- Two-panel axial: CT | PSMA PET, 18F-PSMA tracer
- acquired on Siemens Biograph mCT Flow 20
- slice position z = -974 mm
- PET matrix 200×200, 4.1 mm in-plane voxel size
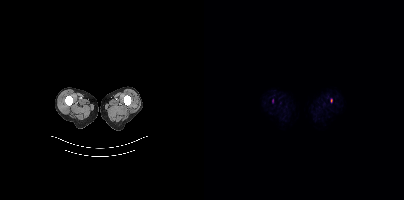
Findings: Coordinates are pixels of the whole 404×200 image, on the PET (right) panel. (showing 1 of 2 foci) Small PSMA-avid focus (2 to 4 PET voxels across) near (center x, center y): (331, 100).